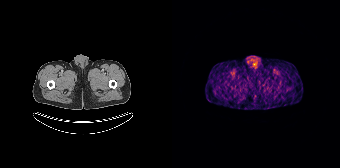
Technique: Paired axial CT (left) and PSMA PET (right), 68Ga tracer.
Findings: No PSMA-avid tumor lesions on this slice.